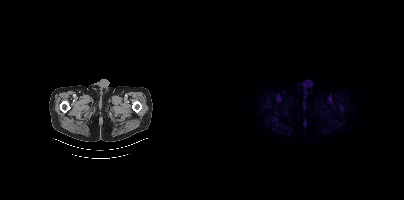
{"modality":"PSMA PET/CT","view":"axial","tracer":"18F-PSMA","image_size":[404,200],"boxes_on":"pet_panel","coord_format":"x0,y0,x1,y1","psma_avid_lesions":false}